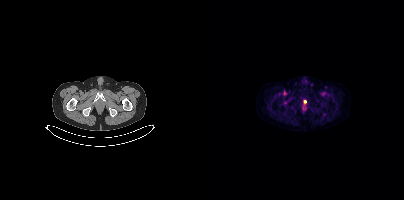
Left: CT. Right: PSMA PET, same axial level, 18F tracer. PET matrix 200×200, 4.1 mm in-plane voxel size. Coordinates are pixels of the whole 404×200 image, on the PET (right) panel. Small PSMA-avid focus (2 to 4 PET voxels across) near (center x, center y): (304, 101).